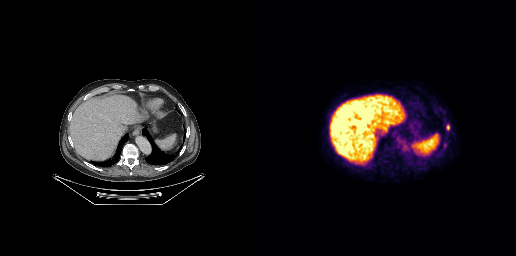
Coordinates are pixels of the whole 516×256 image, on the PET (right) panel. Small PSMA-avid focus (2 to 4 PET voxels across) near (center x, center y): (448, 127).
modality: PSMA PET/CT | tracer: 18F-PSMA | view: axial